Left: CT. Right: PSMA PET, same axial level, 18F tracer. PET matrix 200×200, 4.1 mm in-plane voxel size.
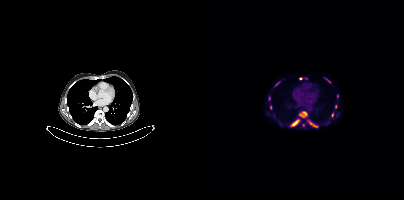
Coordinates are pixels of the whole 404×200 image, on the PET (right) panel. (showing 12 of 13 foci) PSMA-avid tumor lesion bounding boxes (x0,y0,x1,y1): [299,112,307,117] [290,119,299,126] [308,120,314,126] [324,78,330,83] [331,113,333,117] [275,82,279,85]. Small PSMA-avid foci (2 to 4 PET voxels across) near (center x, center y): (300, 78) (270, 107) (335, 106) (337, 95) (269, 98) (303, 124).